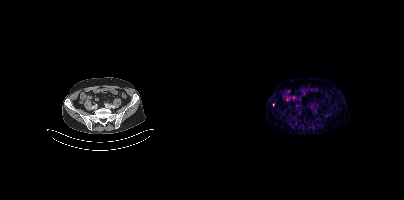
Coordinates are pixels of the whole 404×200 image, on the PET (right) panel. Small PSMA-avid focus (2 to 4 PET voxels across) near (center x, center y): (273, 104).